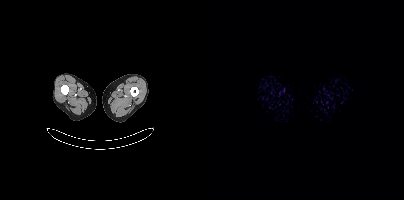
{"modality":"PSMA PET/CT","view":"axial","tracer":"18F","image_size":[404,200],"boxes_on":"pet_panel","coord_format":"x0,y0,x1,y1","psma_avid_lesions":false}